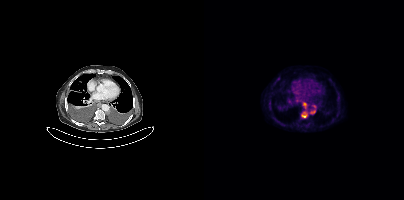
Findings: Coordinates are pixels of the whole 404×200 image, on the PET (right) panel. Small PSMA-avid foci (2 to 4 PET voxels across) near (center x, center y): (303, 116); (304, 104).
Technique: Paired axial CT (left) and PSMA PET (right), [18F]PSMA-1007 tracer. slice 239 of 381. PET matrix 200×200, 4.1 mm in-plane voxel size.